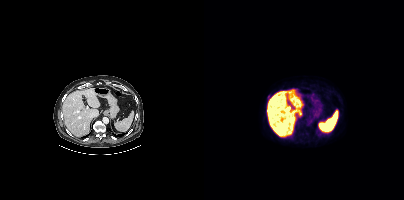
Paired axial CT (left) and PSMA PET (right), 18F-PSMA tracer. Acquired on Siemens Biograph mCT Flow 20. Coordinates are pixels of the whole 404×200 image, on the PET (right) panel. Small PSMA-avid focus (2 to 4 PET voxels across) near (center x, center y): (268, 96).